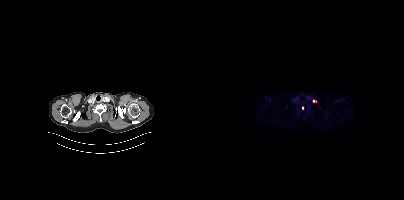
Two-panel axial: CT | PSMA PET, 18F tracer. Slice position z = -834 mm. Only PSMA-avid lesion pieces thinner than 2 PET voxels on this slice (not listed).